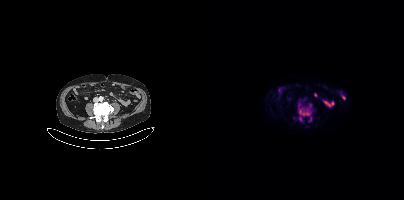
Paired axial CT (left) and PSMA PET (right), [18F]PSMA-1007 tracer. Slice 147 of 429.
Coordinates are pixels of the whole 404×200 image, on the PET (right) panel. PSMA-avid tumor lesion bounding boxes (partial; 1 more focus not listed):
| # | x0 | y0 | x1 | y1 |
|---|---|---|---|---|
| 1 | 299 | 109 | 310 | 115 |
Small PSMA-avid focus (2 to 4 PET voxels across) near (center x, center y): (300, 119).